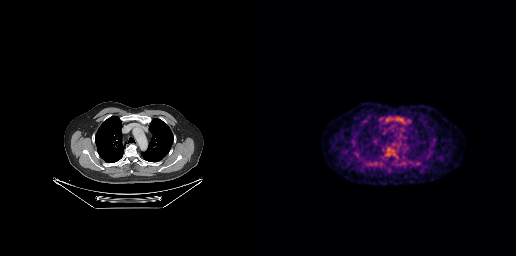
modality: PSMA PET/CT | tracer: 18F-PSMA | view: axial | PET matrix: 256×256
Coordinates are pixels of the whole 516×256 image, on the PET (right) panel. Small PSMA-avid focus (2 to 4 PET voxels across) near (center x, center y): (397, 157).